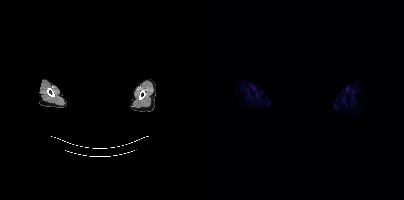
Negative for PSMA-avid disease on this slice. Paired axial CT (left) and PSMA PET (right), [18F]PSMA-1007 tracer. Acquired on Siemens Biograph mCT Flow 20. Slice 406 of 442. PET matrix 200×200, 4.1 mm in-plane voxel size. Facial anatomy redacted by setting a rectangular region of the head to black.